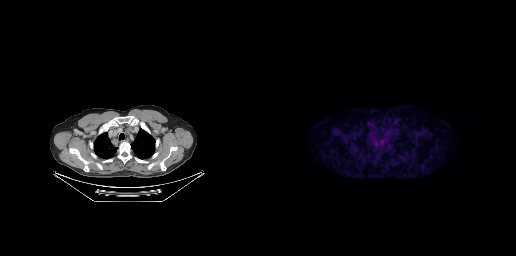
Negative for PSMA-avid disease on this slice.